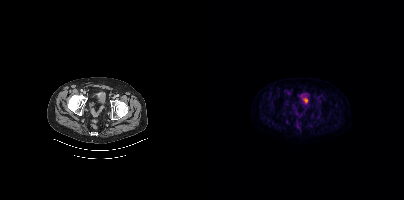
Findings: Negative for PSMA-avid disease on this slice.
Technique: Left: CT. Right: PSMA PET, same axial level, [18F]PSMA-1007 tracer. PET matrix 200×200, 4.1 mm in-plane voxel size.